Two-panel axial: CT | PSMA PET, 18F-PSMA tracer. Acquired on Siemens Biograph mCT Flow 20. Slice 91 of 435. PET matrix 200×200, 4.1 mm in-plane voxel size.
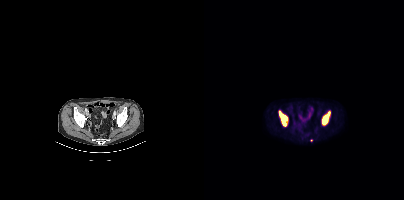
Coordinates are pixels of the whole 404×200 image, on the PET (right) panel. PSMA-avid tumor lesion bounding boxes (x0,y0,x1,y1): [322,112,329,124] [279,112,287,125]. Small PSMA-avid focus (2 to 4 PET voxels across) near (center x, center y): (311, 140).